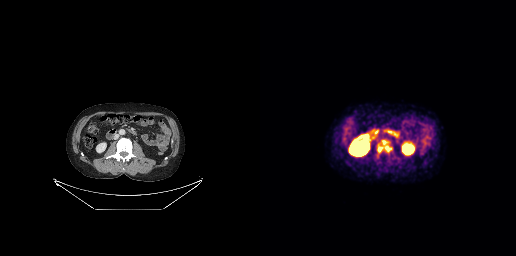
Coordinates are pixels of the whole 516×256 image, on the PET (right) panel. PSMA-avid tumor lesion bounding box (x0,y0,x1,y1): [377,140,391,152]. Left: CT. Right: PSMA PET, same axial level, 18F tracer. Slice position z = -529 mm.